Technique: Paired axial CT (left) and PSMA PET (right), 68Ga tracer. acquired on GE Discovery 690.
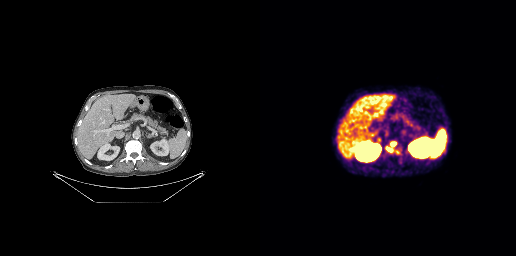
Findings: Coordinates are pixels of the whole 516×256 image, on the PET (right) panel. PSMA-avid tumor lesion bounding boxes (x0, y0)-(x1, y1): (387, 148)-(392, 152) | (391, 142)-(395, 146). Small PSMA-avid focus (2 to 4 PET voxels across) near (center x, center y): (397, 151).